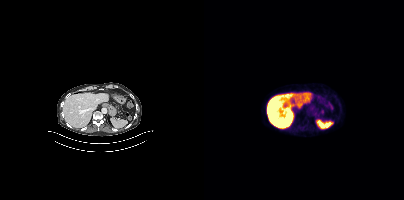
Findings: No PSMA-avid tumor lesions on this slice.
- Paired axial CT (left) and PSMA PET (right), 18F-PSMA tracer
- slice position z = -654 mm